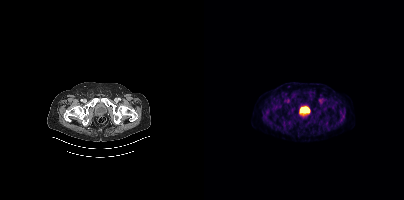
No PSMA-avid tumor lesions on this slice.